Technique: Left: CT. Right: PSMA PET, same axial level, 18F tracer. PET matrix 200×200, 4.1 mm in-plane voxel size.
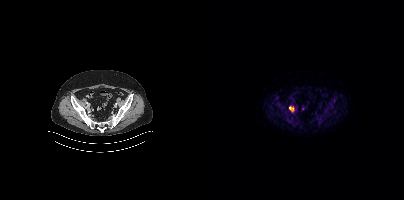
Findings: Coordinates are pixels of the whole 404×200 image, on the PET (right) panel. PSMA-avid tumor lesion bounding box (x1, y1, x2, y2): x1=289 y1=106 x2=293 y2=111.